- Two-panel axial: CT | PSMA PET, 68Ga tracer
- slice position z = -1456 mm
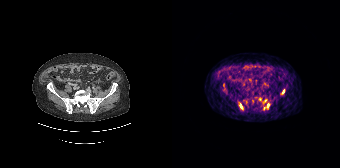
Findings: Coordinates are pixels of the whole 340×168 image, on the PET (right) panel. (showing 4 of 7 foci) PSMA-avid tumor lesion bounding box (x0, y0)-(x1, y1): (240, 103)-(242, 108). Small PSMA-avid foci (2 to 4 PET voxels across) near (center x, center y): (283, 91) | (268, 105) | (223, 84).